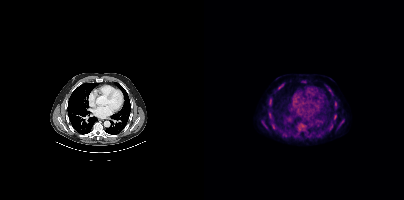
Coordinates are pixels of the whole 404×200 image, on the PET (right) panel. (showing 9 of 11 foci) PSMA-avid tumor lesion bounding boxes (x0, y0)-(x1, y1): (339, 119)-(344, 126); (278, 84)-(282, 88); (334, 101)-(337, 105); (263, 124)-(267, 128). Small PSMA-avid foci (2 to 4 PET voxels across) near (center x, center y): (273, 126); (303, 81); (335, 117); (269, 113); (328, 87). Left: CT. Right: PSMA PET, same axial level, [18F]PSMA-1007 tracer. Acquired on Siemens Biograph mCT Flow 20. Slice 287 of 438. PET matrix 200×200, 4.1 mm in-plane voxel size.